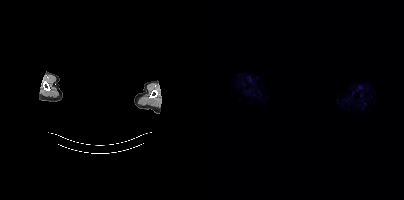
Technique: Paired axial CT (left) and PSMA PET (right), [18F]PSMA-1007 tracer. slice 437 of 454.
Note: Facial anatomy redacted by setting a rectangular region of the head to black.
Findings: No tumor lesions annotated on this slice.